Technique: Two-panel axial: CT | PSMA PET, [18F]PSMA-1007 tracer. PET matrix 200×200, 4.1 mm in-plane voxel size.
Note: The face region was removed for patient privacy by blanking a rectangle over the head.
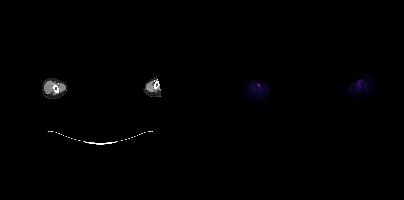
Findings: No PSMA-avid tumor lesions on this slice.